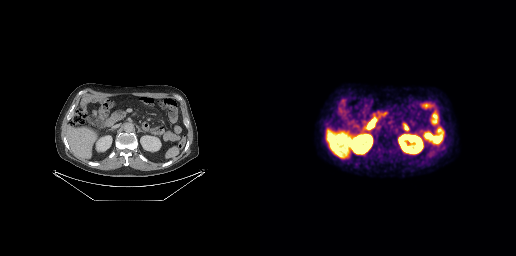
Negative for PSMA-avid disease on this slice.